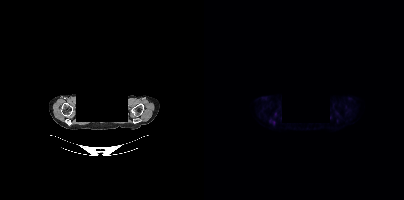
modality: PSMA PET/CT | tracer: 18F-PSMA | view: axial | deidentification: head region blacked out before release
Coordinates are pixels of the whole 404×200 image, on the PET (right) panel. (showing 1 of 2 foci) Small PSMA-avid focus (2 to 4 PET voxels across) near (center x, center y): (273, 122).